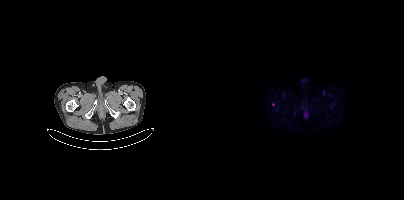
{"modality":"PSMA PET/CT","view":"axial","tracer":"18F","image_size":[404,200],"boxes_on":"pet_panel","coord_format":"x0,y0,x1,y1","lesion_bboxes":[[304,111,308,117]],"small_foci_centers":[[273,104]]}